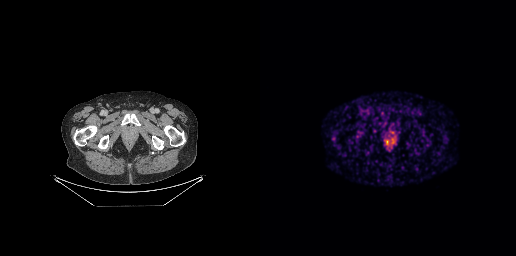
- Two-panel axial: CT | PSMA PET, [68Ga]Ga-PSMA-11 tracer
- slice 68 of 299
Findings: Coordinates are pixels of the whole 516×256 image, on the PET (right) panel. PSMA-avid tumor lesion bounding box (x0, y0)-(x1, y1): (388, 130)-(395, 139).